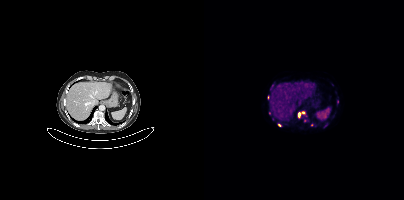
Coordinates are pixels of the whole 404×200 image, on the PET (right) panel. (showing 6 of 8 foci) PSMA-avid tumor lesion bounding box (x0, y0)-(x1, y1): (298, 111)-(304, 117). Small PSMA-avid foci (2 to 4 PET voxels across) near (center x, center y): (279, 125) | (337, 102) | (269, 113) | (306, 116) | (311, 124).